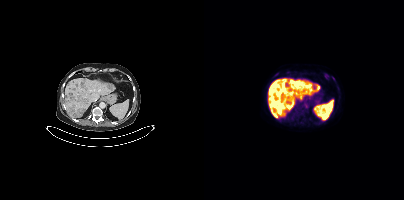
{"modality":"PSMA PET/CT","view":"axial","tracer":"18F","image_size":[404,200],"boxes_on":"pet_panel","coord_format":"x0,y0,x1,y1","lesion_bboxes":[[268,89,273,94],[273,112,277,115]],"small_foci_centers":[[278,84]]}